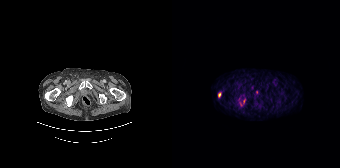
Coordinates are pixels of the whole 340×168 image, on the PET (right) panel. PSMA-avid tumor lesion bounding boxes (partial; 1 more focus not listed):
| # | x0 | y0 | x1 | y1 |
|---|---|---|---|---|
| 1 | 218 | 92 | 221 | 96 |
Paired axial CT (left) and PSMA PET (right), 68Ga tracer. PET matrix 168×168, 4.1 mm in-plane voxel size.